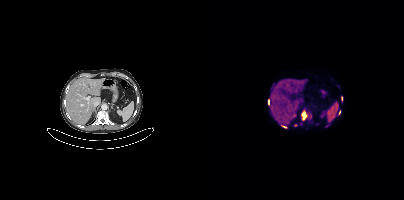
Left: CT. Right: PSMA PET, same axial level, 18F-PSMA tracer. Slice 225 of 407.
Coordinates are pixels of the whole 404×200 image, on the PET (right) panel. PSMA-avid tumor lesion bounding boxes (partial; 2 more foci not listed):
| # | x0 | y0 | x1 | y1 |
|---|---|---|---|---|
| 1 | 301 | 112 | 307 | 120 |
| 2 | 268 | 100 | 269 | 104 |
| 3 | 281 | 125 | 286 | 127 |
Small PSMA-avid foci (2 to 4 PET voxels across) near (center x, center y): (339, 112); (327, 126).